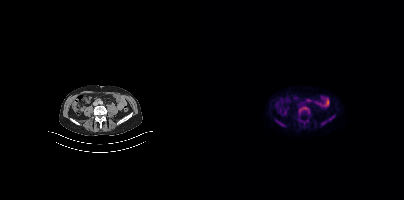
Coordinates are pixels of the whole 404×200 image, on the PET (right) panel. PSMA-avid tumor lesion bounding boxes (partial; 1 more focus not listed):
| # | x0 | y0 | x1 | y1 |
|---|---|---|---|---|
| 1 | 321 | 122 | 325 | 125 |
Small PSMA-avid focus (2 to 4 PET voxels across) near (center x, center y): (281, 124).
Left: CT. Right: PSMA PET, same axial level, [18F]PSMA-1007 tracer.